- Left: CT. Right: PSMA PET, same axial level, 18F-PSMA tracer
- PET matrix 256×256, 2.7 mm in-plane voxel size
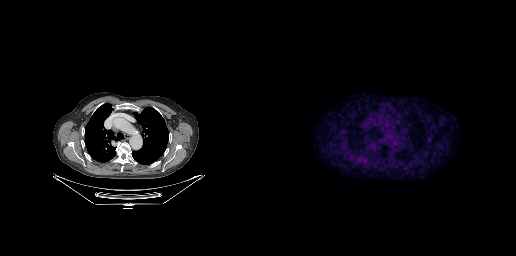
Findings: Coordinates are pixels of the whole 516×256 image, on the PET (right) panel. Small PSMA-avid focus (2 to 4 PET voxels across) near (center x, center y): (429, 139).